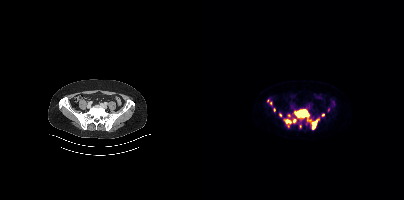
{"modality":"PSMA PET/CT","view":"axial","tracer":"[18F]PSMA-1007","image_size":[404,200],"boxes_on":"pet_panel","coord_format":"x0,y0,x1,y1","partial":true,"lesion_bboxes":[[294,109,309,117],[312,118,319,129],[284,119,291,123]],"small_foci_centers":[[294,120],[323,114],[280,115],[274,109],[270,103],[300,126],[267,100],[288,115]]}